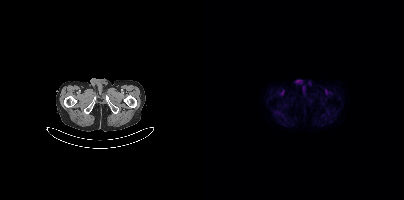
This slice has no annotated PSMA-avid lesion.